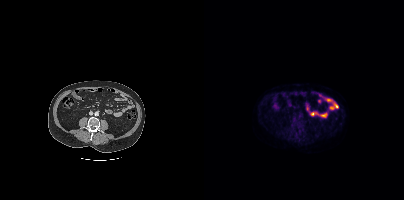
modality: PSMA PET/CT | tracer: [18F]PSMA-1007 | view: axial
This slice has no annotated PSMA-avid lesion.